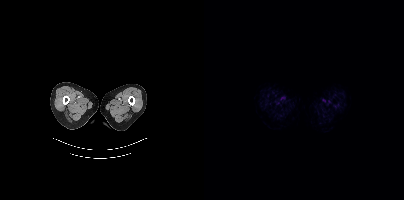
{"modality":"PSMA PET/CT","view":"axial","tracer":"18F","image_size":[404,200],"boxes_on":"pet_panel","coord_format":"x0,y0,x1,y1","psma_avid_lesions":false}